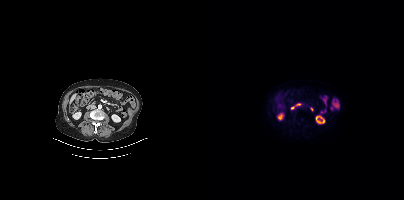
Two-panel axial: CT | PSMA PET, 18F tracer. Acquired on Siemens Biograph mCT Flow 20. Slice 157 of 377. No PSMA-avid tumor lesions on this slice.